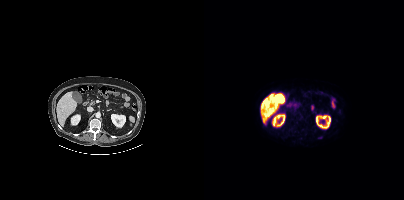
Two-panel axial: CT | PSMA PET, [18F]PSMA-1007 tracer. Slice position z = -732 mm. PET matrix 200×200, 4.1 mm in-plane voxel size. This slice has no annotated PSMA-avid lesion.